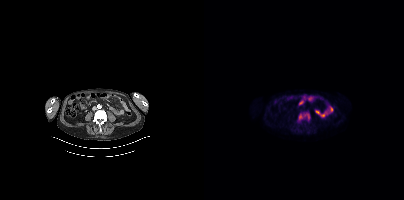
Coordinates are pixels of the whole 404×200 image, on the PET (right) panel. PSMA-avid tumor lesion bounding box (x0,y0,x1,y1): [297,111,310,122]. Two-panel axial: CT | PSMA PET, 18F-PSMA tracer. Acquired on Siemens Biograph mCT Flow 20. Slice position z = -1250 mm.